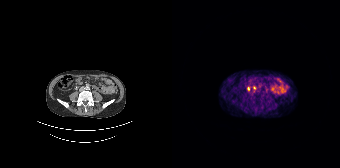
Left: CT. Right: PSMA PET, same axial level, 68Ga-PSMA tracer. Slice 74 of 195. PET matrix 168×168, 4.1 mm in-plane voxel size. Coordinates are pixels of the whole 340×168 image, on the PET (right) panel. Small PSMA-avid foci (2 to 4 PET voxels across) near (center x, center y): (248, 88); (254, 87).